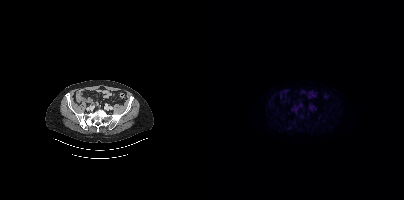
No tumor lesions annotated on this slice.